Left: CT. Right: PSMA PET, same axial level, 18F-PSMA tracer. Slice 124 of 405.
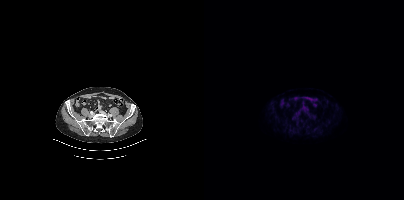
Only PSMA-avid lesion pieces thinner than 2 PET voxels on this slice (not listed).